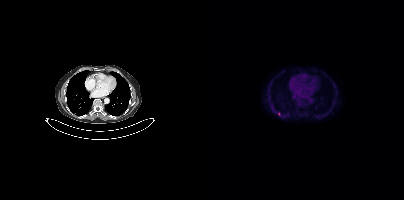
Coordinates are pixels of the whole 404×200 image, on the PET (right) panel. Small PSMA-avid focus (2 to 4 PET voxels across) near (center x, center y): (279, 114).